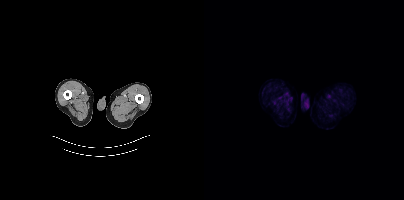
{"image_size":[404,200],"boxes_on":"pet_panel","coord_format":"x0,y0,x1,y1","psma_avid_lesions":false,"modality":"PSMA PET/CT","view":"axial","tracer":"18F-PSMA"}